- Paired axial CT (left) and PSMA PET (right), [68Ga]Ga-PSMA-11 tracer
- acquired on Siemens Biograph mCT Flow 20
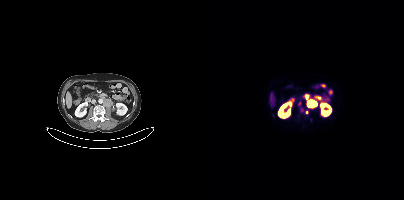
Findings: Coordinates are pixels of the whole 404×200 image, on the PET (right) panel. Small PSMA-avid foci (2 to 4 PET voxels across) near (center x, center y): (299, 103) | (302, 109) | (306, 112).